Two-panel axial: CT | PSMA PET, 18F tracer. Slice 386 of 417. The face region was removed for patient privacy by blanking a rectangle over the head.
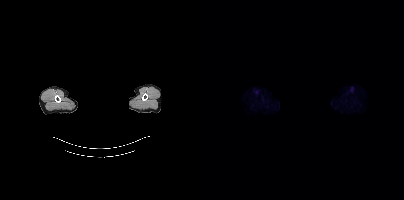
No PSMA-avid tumor lesions on this slice.